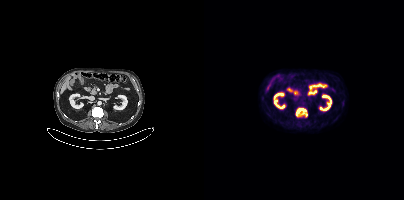
Coordinates are pixels of the whole 404×200 image, on the PET (right) panel. (showing 1 of 2 foci) PSMA-avid tumor lesion bounding box (x0,y0,x1,y1): [296,108,307,116].